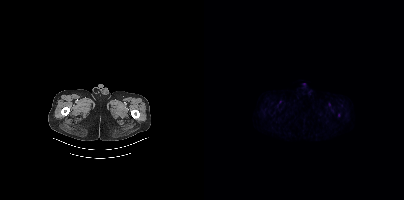
- Paired axial CT (left) and PSMA PET (right), 18F-PSMA tracer
- slice 37 of 450
- PET matrix 200×200, 4.1 mm in-plane voxel size
Findings: No PSMA-avid tumor lesions on this slice.